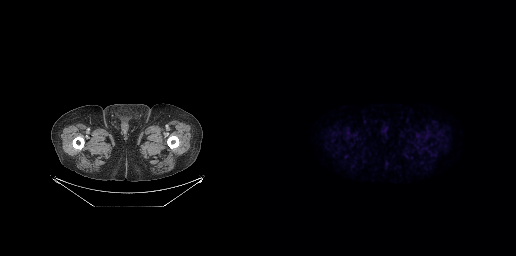
No PSMA-avid tumor lesions on this slice.